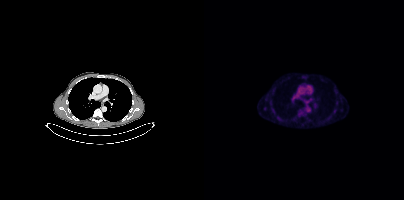
{"modality":"PSMA PET/CT","view":"axial","tracer":"18F","image_size":[404,200],"boxes_on":"pet_panel","coord_format":"x0,y0,x1,y1","lesion_bboxes":[],"small_foci_centers":[[264,108]]}